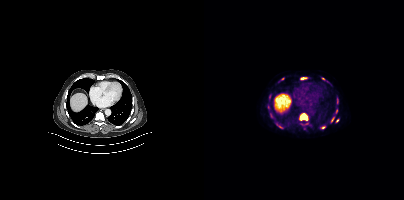
Left: CT. Right: PSMA PET, same axial level, 18F-PSMA tracer. PET matrix 200×200, 4.1 mm in-plane voxel size. Coordinates are pixels of the whole 404×200 image, on the PET (right) panel. PSMA-avid tumor lesion bounding boxes (x0,y0,x1,y1): [300,113,307,120], [278,125,283,128], [301,77,305,79], [320,127,324,128]. Small PSMA-avid foci (2 to 4 PET voxels across) near (center x, center y): (268, 106), (282, 78), (332, 119), (337, 101), (336, 111), (337, 120), (323, 78).